- Paired axial CT (left) and PSMA PET (right), 18F tracer
- acquired on GE Discovery 690
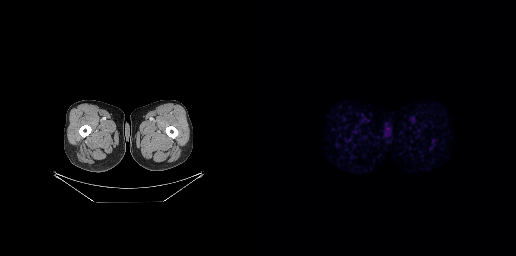
Findings: Negative for PSMA-avid disease on this slice.